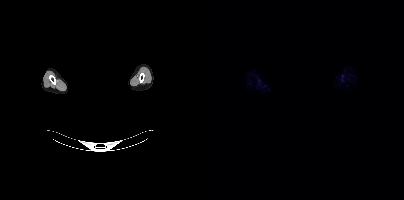
Two-panel axial: CT | PSMA PET, 18F tracer. Slice 418 of 423. A rectangular block over the head has been blanked out for de-identification. No tumor lesions annotated on this slice.